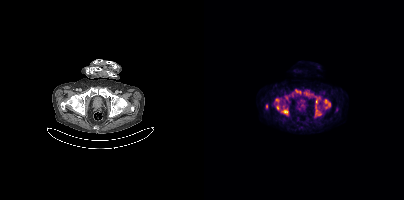
Two-panel axial: CT | PSMA PET, [18F]PSMA-1007 tracer.
Coordinates are pixels of the whole 404×200 image, on the PET (right) panel. PSMA-avid tumor lesion bounding boxes (partial; 2 more foci not listed):
| # | x0 | y0 | x1 | y1 |
|---|---|---|---|---|
| 1 | 281 | 108 | 287 | 114 |
| 2 | 325 | 99 | 330 | 106 |
| 3 | 315 | 105 | 321 | 115 |
| 4 | 285 | 95 | 289 | 101 |
| 5 | 276 | 105 | 279 | 109 |
| 6 | 297 | 90 | 301 | 94 |
| 7 | 316 | 99 | 317 | 103 |
| 8 | 266 | 104 | 267 | 108 |
Small PSMA-avid foci (2 to 4 PET voxels across) near (center x, center y): (292, 94); (276, 99); (326, 107).